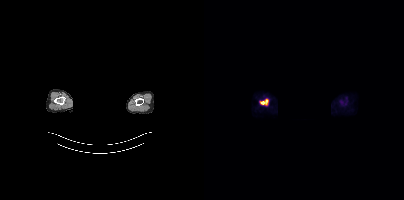
The head region is masked for de-identification. Two-panel axial: CT | PSMA PET, 18F-PSMA tracer. Slice 329 of 373.
Coordinates are pixels of the whole 404×200 image, on the PET (right) panel. PSMA-avid tumor lesion bounding boxes:
| # | x0 | y0 | x1 | y1 |
|---|---|---|---|---|
| 1 | 260 | 99 | 268 | 105 |